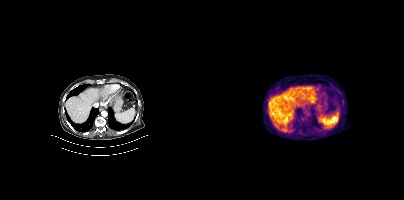
Findings: No tumor lesions annotated on this slice.
Technique: Left: CT. Right: PSMA PET, same axial level, 18F tracer. slice 236 of 397. PET matrix 200×200, 4.1 mm in-plane voxel size.